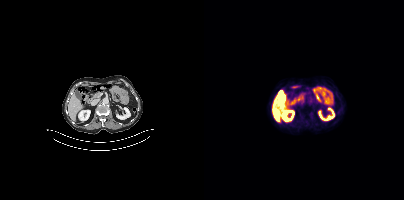
modality: PSMA PET/CT | tracer: 18F | view: axial | PET matrix: 200×200
Negative for PSMA-avid disease on this slice.